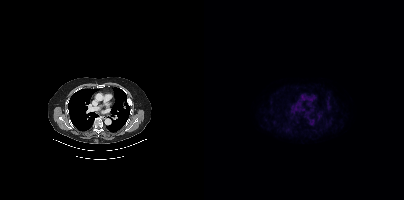
No tumor lesions annotated on this slice.